Paired axial CT (left) and PSMA PET (right), [18F]PSMA-1007 tracer. Acquired on Siemens Biograph mCT Flow 20. PET matrix 200×200, 4.1 mm in-plane voxel size.
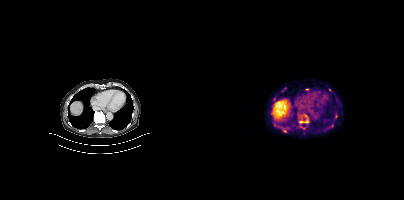
Coordinates are pixels of the whole 404×200 image, on the PET (right) panel. PSMA-avid tumor lesion bounding boxes (partial; 2 more foci not listed):
| # | x0 | y0 | x1 | y1 |
|---|---|---|---|---|
| 1 | 299 | 119 | 308 | 122 |
Small PSMA-avid foci (2 to 4 PET voxels across) near (center x, center y): (284, 130); (307, 89); (305, 115); (336, 116).